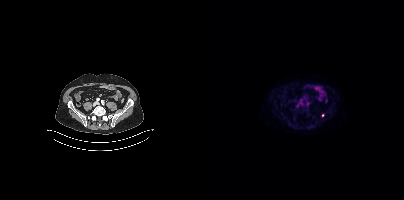
Coordinates are pixels of the whole 404×200 image, on the PET (right) panel. (showing 2 of 3 foci) Small PSMA-avid foci (2 to 4 PET voxels across) near (center x, center y): (307, 103); (322, 115).